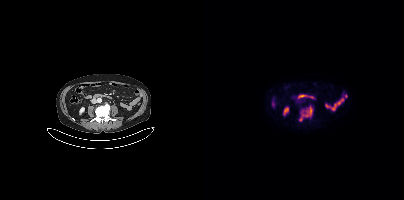
Coordinates are pixels of the whole 404×200 image, on the PET (right) panel. PSMA-avid tumor lesion bounding box (x0, y0)-(x1, y1): (299, 106)-(312, 121).